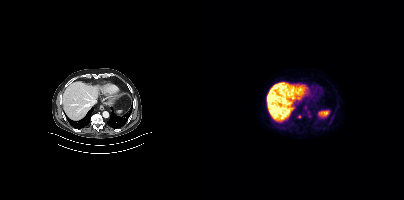
modality: PSMA PET/CT | tracer: 18F | view: axial | PET matrix: 200×200
Coordinates are pixels of the whole 404×200 image, on the PET (right) panel. Small PSMA-avid focus (2 to 4 PET voxels across) near (center x, center y): (299, 116).